Left: CT. Right: PSMA PET, same axial level, [18F]PSMA-1007 tracer. Slice position z = 94 mm. PET matrix 200×200, 4.1 mm in-plane voxel size.
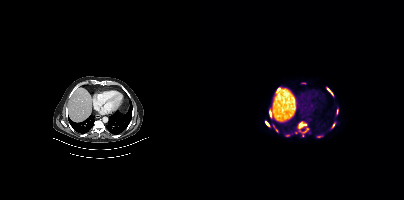
Coordinates are pixels of the whole 404×200 image, on the PET (right) panel. (showing 9 of 12 foci) PSMA-avid tumor lesion bounding boxes (x0,y0,x1,y1): [298,122,306,128], [265,121,269,126], [327,88,332,94], [270,111,271,116], [332,123,334,127]. Small PSMA-avid foci (2 to 4 PET voxels across) near (center x, center y): (278, 89), (276, 130), (307, 128), (318, 136).